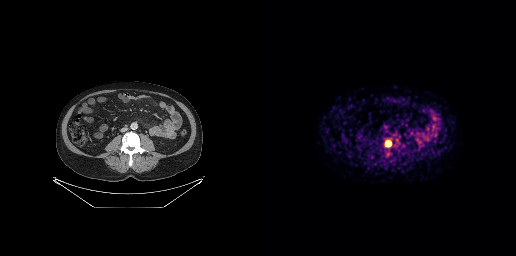
Technique: Paired axial CT (left) and PSMA PET (right), 68Ga tracer. PET matrix 256×256, 2.7 mm in-plane voxel size.
Findings: Coordinates are pixels of the whole 516×256 image, on the PET (right) panel. PSMA-avid tumor lesion bounding box (x1, y1, x2, y2): x1=385 y1=141 x2=391 y2=146.